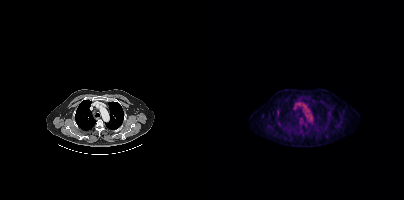
Findings: Only PSMA-avid lesion pieces thinner than 2 PET voxels on this slice (not listed).
Technique: Left: CT. Right: PSMA PET, same axial level, [18F]PSMA-1007 tracer.